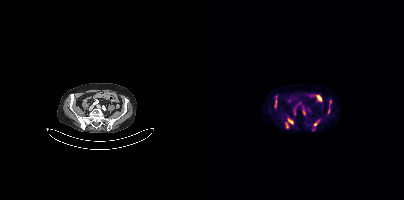
Paired axial CT (left) and PSMA PET (right), [18F]PSMA-1007 tracer. Slice position z = -820 mm. PET matrix 200×200, 4.1 mm in-plane voxel size. Coordinates are pixels of the whole 404×200 image, on the PET (right) panel. (showing 5 of 6 foci) PSMA-avid tumor lesion bounding boxes (x0,y0,x1,y1): [288,118,293,123] [275,100,276,107] [285,123,288,127] [328,108,329,113]. Small PSMA-avid focus (2 to 4 PET voxels across) near (center x, center y): (315, 124).